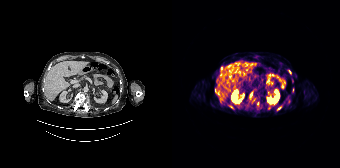
- Left: CT. Right: PSMA PET, same axial level, 68Ga-PSMA tracer
- slice 112 of 195
Findings: Coordinates are pixels of the whole 340×168 image, on the PET (right) panel. PSMA-avid tumor lesion bounding boxes (x0,y0,x1,y1): [257,101,259,106]; [229,105,233,108]. Small PSMA-avid foci (2 to 4 PET voxels across) near (center x, center y): (251, 94); (289, 71); (215, 90); (279, 108).